Technique: Left: CT. Right: PSMA PET, same axial level, 18F tracer. slice position z = 322 mm. PET matrix 200×200, 4.1 mm in-plane voxel size.
Note: The face region was removed for patient privacy by blanking a rectangle over the head.
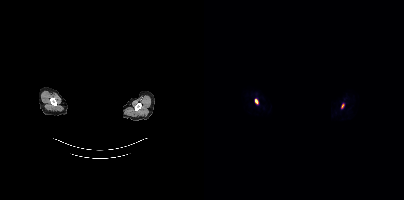
Findings: Coordinates are pixels of the whole 404×200 image, on the PET (right) panel. PSMA-avid tumor lesion bounding box (x0, y0)-(x1, y1): (255, 99)-(257, 103). Small PSMA-avid focus (2 to 4 PET voxels across) near (center x, center y): (342, 105).